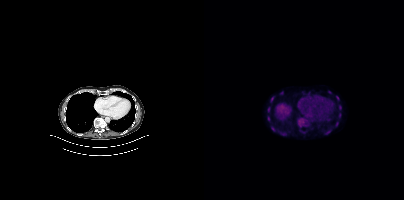
- Left: CT. Right: PSMA PET, same axial level, 18F-PSMA tracer
- acquired on Siemens Biograph mCT Flow 20
- PET matrix 200×200, 4.1 mm in-plane voxel size
Findings: Coordinates are pixels of the whole 404×200 image, on the PET (right) panel. PSMA-avid tumor lesion bounding boxes (x0, y0)-(x1, y1): (271, 96)-(274, 102); (339, 105)-(341, 109); (268, 107)-(270, 112); (339, 113)-(340, 117). Small PSMA-avid foci (2 to 4 PET voxels across) near (center x, center y): (272, 127); (338, 99).